Technique: Left: CT. Right: PSMA PET, same axial level, 18F-PSMA tracer. slice position z = -623 mm.
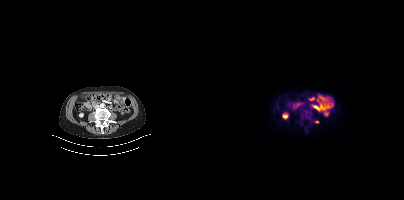
Findings: Coordinates are pixels of the whole 404×200 image, on the PET (right) panel. Small PSMA-avid focus (2 to 4 PET voxels across) near (center x, center y): (316, 122).